Paired axial CT (left) and PSMA PET (right), 68Ga tracer. Slice position z = -1070 mm. PET matrix 256×256, 2.7 mm in-plane voxel size.
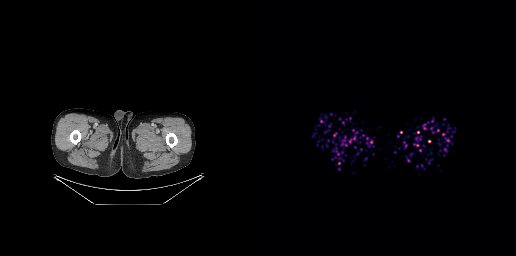
No PSMA-avid tumor lesions on this slice.